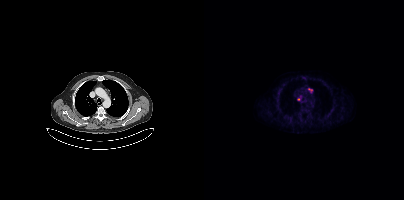
{"modality":"PSMA PET/CT","view":"axial","tracer":"18F","image_size":[404,200],"boxes_on":"pet_panel","coord_format":"x0,y0,x1,y1","lesion_bboxes":[[308,88,312,92]],"small_foci_centers":[[298,99]]}